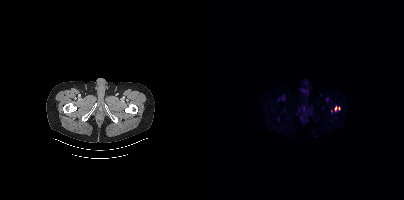
{"image_size":[404,200],"boxes_on":"pet_panel","coord_format":"x0,y0,x1,y1","lesion_bboxes":[[334,105,340,111]],"small_foci_centers":[[331,111]],"modality":"PSMA PET/CT","view":"axial","tracer":"18F"}